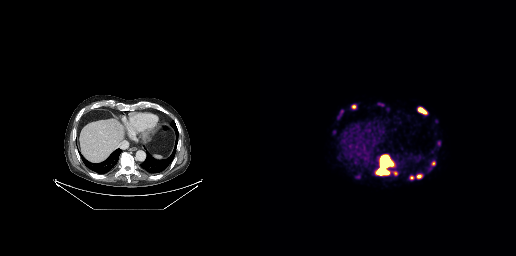
{"modality":"PSMA PET/CT","view":"axial","tracer":"[68Ga]Ga-PSMA-11","image_size":[516,256],"boxes_on":"pet_panel","coord_format":"x0,y0,x1,y1","partial":true,"lesion_bboxes":[[378,156,392,174],[418,107,426,113],[392,171,397,175],[417,175,421,178],[410,176,414,179]],"small_foci_centers":[[353,106],[433,163]]}